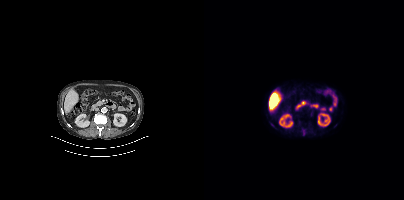
- Paired axial CT (left) and PSMA PET (right), [18F]PSMA-1007 tracer
- slice position z = -614 mm
Findings: Only PSMA-avid lesion pieces thinner than 2 PET voxels on this slice (not listed).